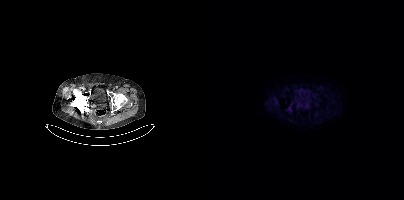
No PSMA-avid tumor lesions on this slice.